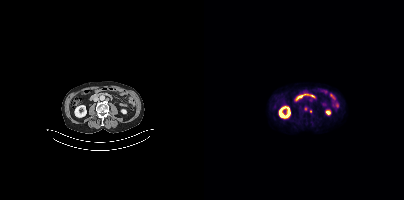
Findings: Coordinates are pixels of the whole 404×200 image, on the PET (right) panel. Small PSMA-avid foci (2 to 4 PET voxels across) near (center x, center y): (305, 109); (310, 111).
- Left: CT. Right: PSMA PET, same axial level, 18F-PSMA tracer
- slice 165 of 423
- PET matrix 200×200, 4.1 mm in-plane voxel size